Left: CT. Right: PSMA PET, same axial level, 18F tracer. Slice position z = -1254 mm. PET matrix 200×200, 4.1 mm in-plane voxel size.
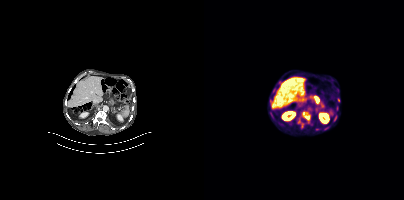
Coordinates are pixels of the whole 404×200 image, on the PET (right) panel. PSMA-avid tumor lesion bounding boxes (partial; 3 more foci not listed):
| # | x0 | y0 | x1 | y1 |
|---|---|---|---|---|
| 1 | 304 | 113 | 310 | 120 |
| 2 | 300 | 122 | 304 | 128 |
Small PSMA-avid focus (2 to 4 PET voxels across) near (center x, center y): (274, 90).